Technique: Two-panel axial: CT | PSMA PET, [18F]PSMA-1007 tracer. slice 417 of 464.
Note: De-identified by setting a box covering the face to black before release.
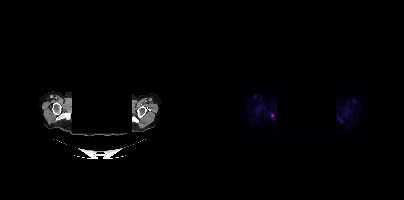
Findings: Coordinates are pixels of the whole 404×200 image, on the PET (right) panel. PSMA-avid tumor lesion bounding box (x0,y0,x1,y1): [338,118,343,123]. Small PSMA-avid focus (2 to 4 PET voxels across) near (center x, center y): (272, 115).